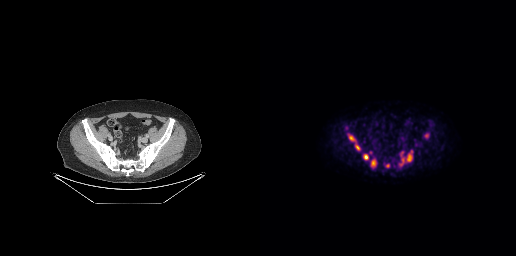
{"modality":"PSMA PET/CT","view":"axial","tracer":"[18F]PSMA-1007","image_size":[516,256],"boxes_on":"pet_panel","coord_format":"x0,y0,x1,y1","lesion_bboxes":[[348,134,360,150],[407,150,412,159],[371,159,376,167],[363,154,368,159],[400,158,404,165]],"small_foci_centers":[[387,165],[426,135],[402,153]]}